Two-panel axial: CT | PSMA PET, 18F-PSMA tracer.
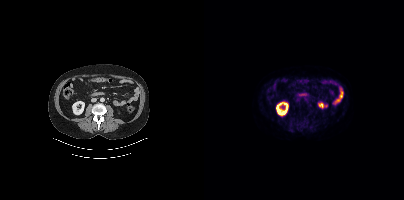
Coordinates are pixels of the whole 404×200 image, on the PET (right) panel. Small PSMA-avid focus (2 to 4 PET voxels across) near (center x, center y): (301, 124).